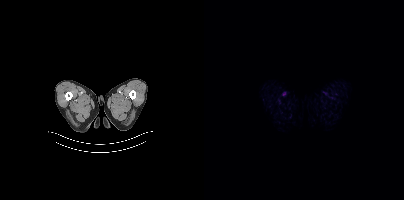
Technique: Paired axial CT (left) and PSMA PET (right), 18F tracer. acquired on Siemens Biograph mCT Flow 20.
Findings: No tumor lesions annotated on this slice.